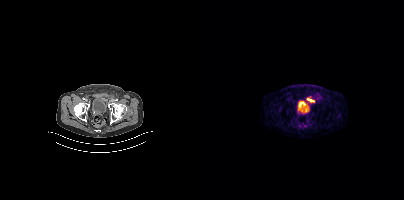
Coordinates are pixels of the whole 404×200 image, on the PET (right) panel. PSMA-avid tumor lesion bounding box (x1, y1, x2, y2): x1=306 y1=98 x2=312 y2=101.